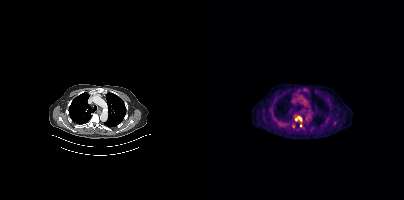
{"modality":"PSMA PET/CT","view":"axial","tracer":"18F-PSMA","image_size":[404,200],"boxes_on":"pet_panel","coord_format":"x0,y0,x1,y1","lesion_bboxes":[[298,116,301,120]],"small_foci_centers":[[296,119],[300,125]]}